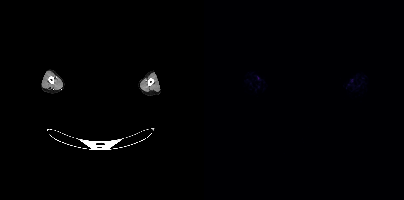
The face region was removed for patient privacy by blanking a rectangle over the head. Left: CT. Right: PSMA PET, same axial level, [18F]PSMA-1007 tracer. Slice 427 of 429. PET matrix 200×200, 4.1 mm in-plane voxel size. No tumor lesions annotated on this slice.